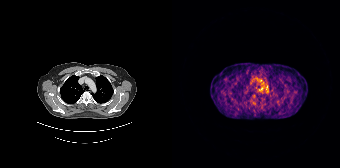
Two-panel axial: CT | PSMA PET, 68Ga-PSMA tracer. Slice 155 of 195. Negative for PSMA-avid disease on this slice.